Left: CT. Right: PSMA PET, same axial level, [18F]PSMA-1007 tracer. Acquired on Siemens Biograph mCT Flow 20. Slice position z = -1430 mm.
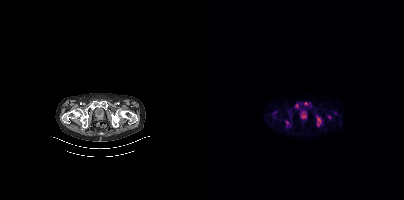
Coordinates are pixels of the whole 404×200 image, on the PET (right) panel. PSMA-avid tumor lesion bounding boxes:
| # | x0 | y0 | x1 | y1 |
|---|---|---|---|---|
| 1 | 316 | 119 | 322 | 126 |
| 2 | 300 | 113 | 307 | 119 |
| 3 | 304 | 102 | 311 | 106 |
| 4 | 295 | 103 | 299 | 108 |
| 5 | 286 | 120 | 289 | 127 |
| 6 | 327 | 115 | 331 | 119 |
Small PSMA-avid foci (2 to 4 PET voxels across) near (center x, center y): (336, 113); (301, 103).